Left: CT. Right: PSMA PET, same axial level, 68Ga tracer.
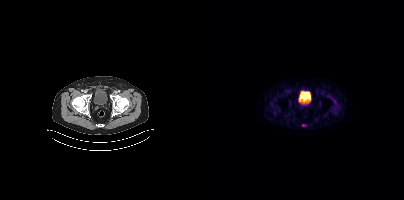
Coordinates are pixels of the whole 404×200 image, on the PET (right) panel. Small PSMA-avid focus (2 to 4 PET voxels across) near (center x, center y): (303, 125).